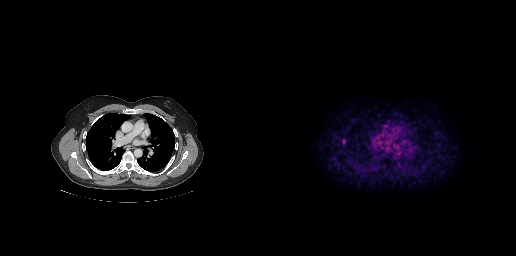
{"image_size":[516,256],"boxes_on":"pet_panel","coord_format":"x0,y0,x1,y1","lesion_bboxes":[],"small_foci_centers":[[343,141]],"modality":"PSMA PET/CT","view":"axial","tracer":"18F-PSMA"}